Technique: Paired axial CT (left) and PSMA PET (right), 18F-PSMA tracer. slice 138 of 431. PET matrix 200×200, 4.1 mm in-plane voxel size.
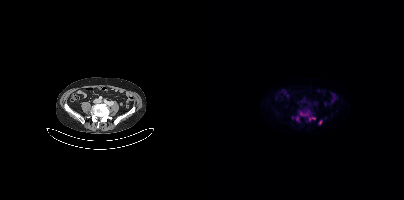
Findings: Coordinates are pixels of the whole 404×200 image, on the PET (right) panel. (showing 3 of 4 foci) PSMA-avid tumor lesion bounding boxes (x1, y1, x2, y2): x1=300 y1=110 x2=315 y2=120 / x1=319 y1=120 x2=322 y2=124 / x1=296 y1=117 x2=299 y2=121.